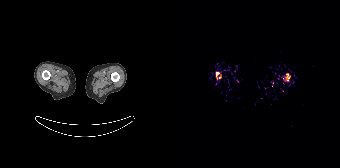
Coordinates are pixels of the whole 340×168 image, on the PET (right) panel. PSMA-avid tumor lesion bounding boxes (x0, y0)-(x1, y1): (283, 73)-(290, 81); (216, 72)-(220, 79). Small PSMA-avid focus (2 to 4 PET voxels across) near (center x, center y): (220, 77).